modality: PSMA PET/CT | tracer: 18F | view: axial | PET matrix: 200×200
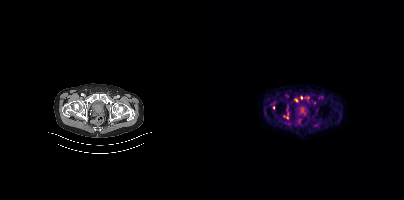
Coordinates are pixels of the whole 404×200 image, on the PET (right) panel. (showing 2 of 4 foci) Small PSMA-avid foci (2 to 4 PET voxels across) near (center x, center y): (296, 100); (273, 107).